Technique: Two-panel axial: CT | PSMA PET, [18F]PSMA-1007 tracer. PET matrix 200×200, 4.1 mm in-plane voxel size.
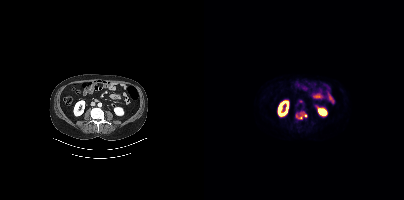
Findings: Coordinates are pixels of the whole 404×200 image, on the PET (right) panel. PSMA-avid tumor lesion bounding box (x0,y0,x1,y1): [298,110,306,118]. Small PSMA-avid focus (2 to 4 PET voxels across) near (center x, center y): (296, 115).